modality: PSMA PET/CT | tracer: [18F]PSMA-1007 | view: axial
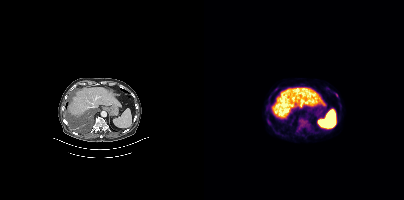
Coordinates are pixels of the whole 404×200 image, on the PET (right) panel. PSMA-avid tumor lesion bounding boxes (x0, y0)-(x1, y1): (299, 118)-(308, 128); (267, 119)-(270, 124); (268, 96)-(270, 100). Small PSMA-avid foci (2 to 4 PET voxels across) near (center x, center y): (327, 88); (275, 89); (336, 95).